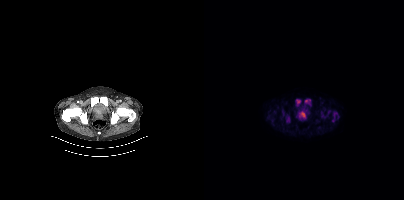
modality: PSMA PET/CT | tracer: 18F-PSMA | view: axial
Coordinates are pixels of the whole 404×200 image, on the PET (right) panel. (showing 7 of 9 foci) PSMA-avid tumor lesion bounding boxes (x0, y0)-(x1, y1): (299, 111)-(305, 118) | (305, 99)-(310, 104) | (332, 112)-(337, 121) | (296, 99)-(300, 105) | (286, 116)-(289, 122). Small PSMA-avid foci (2 to 4 PET voxels across) near (center x, center y): (329, 112) | (322, 115).